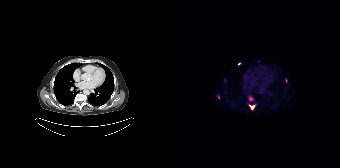
Findings: Coordinates are pixels of the whole 340×168 image, on the PET (right) panel. (showing 5 of 6 foci) PSMA-avid tumor lesion bounding boxes (x0,y0,x1,y1): [249,104,255,110], [249,96,252,100]. Small PSMA-avid foci (2 to 4 PET voxels across) near (center x, center y): (224, 80), (218, 97), (239, 63).
- Two-panel axial: CT | PSMA PET, [18F]PSMA-1007 tracer
- slice 112 of 165